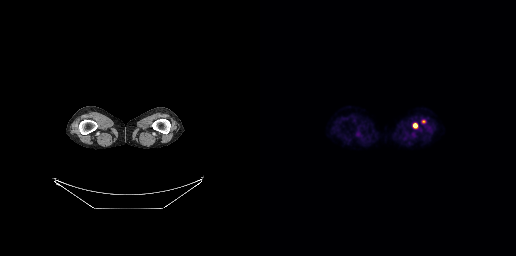
{"modality":"PSMA PET/CT","view":"axial","tracer":"[18F]PSMA-1007","image_size":[516,256],"boxes_on":"pet_panel","coord_format":"x0,y0,x1,y1","lesion_bboxes":[[413,123,417,127]]}